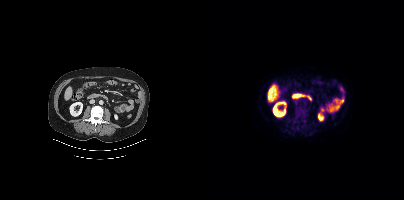
No PSMA-avid tumor lesions on this slice.